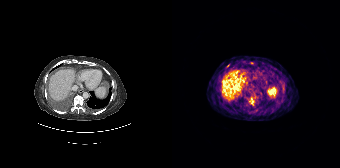
Technique: Left: CT. Right: PSMA PET, same axial level, 68Ga-PSMA tracer. acquired on Siemens Biograph 64-4R TruePoint. slice 96 of 165. PET matrix 168×168, 4.1 mm in-plane voxel size.
Findings: Coordinates are pixels of the whole 340×168 image, on the PET (right) panel. (showing 3 of 4 foci) PSMA-avid tumor lesion bounding box (x1, y1, x2, y2): x1=249 y1=98 x2=253 y2=103. Small PSMA-avid foci (2 to 4 PET voxels across) near (center x, center y): (252, 63) / (227, 65).